modality: PSMA PET/CT | tracer: [18F]PSMA-1007 | view: axial | PET matrix: 256×256
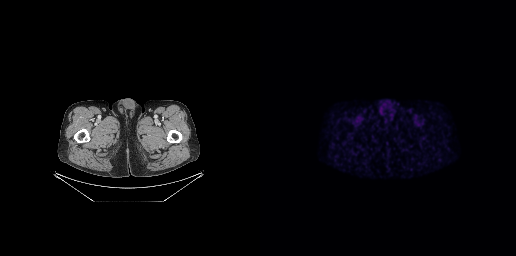
Negative for PSMA-avid disease on this slice.